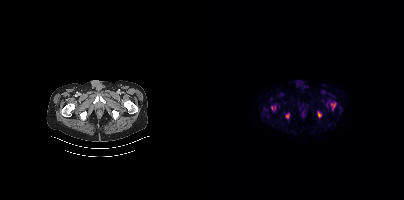
Paired axial CT (left) and PSMA PET (right), 18F-PSMA tracer. Acquired on Siemens Biograph mCT Flow 20. Slice position z = -1528 mm.
Coordinates are pixels of the whole 404×200 image, on the PET (right) panel. PSMA-avid tumor lesion bounding boxes:
| # | x0 | y0 | x1 | y1 |
|---|---|---|---|---|
| 1 | 271 | 105 | 275 | 110 |
| 2 | 285 | 113 | 289 | 118 |
| 3 | 331 | 103 | 335 | 108 |
| 4 | 318 | 112 | 321 | 117 |